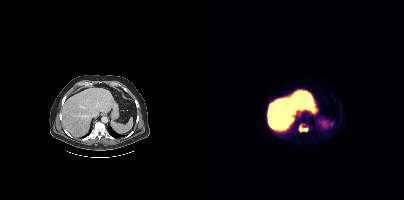
Left: CT. Right: PSMA PET, same axial level, [18F]PSMA-1007 tracer. Acquired on Siemens Biograph mCT Flow 20. PET matrix 200×200, 4.1 mm in-plane voxel size.
Coordinates are pixels of the whole 404×200 image, on the PET (right) panel. PSMA-avid tumor lesion bounding boxes:
| # | x0 | y0 | x1 | y1 |
|---|---|---|---|---|
| 1 | 299 | 124 | 308 | 131 |